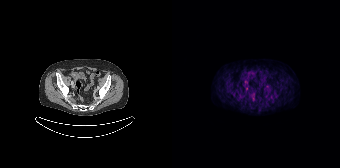
Findings: No PSMA-avid tumor lesions on this slice.
- Paired axial CT (left) and PSMA PET (right), 68Ga tracer
- slice position z = -635 mm
- PET matrix 168×168, 4.1 mm in-plane voxel size